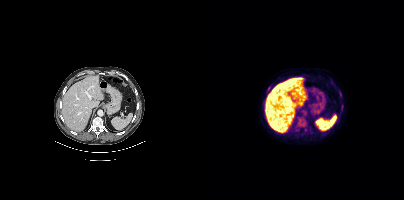
{"modality":"PSMA PET/CT","view":"axial","tracer":"18F","image_size":[404,200],"boxes_on":"pet_panel","coord_format":"x0,y0,x1,y1","lesion_bboxes":[],"small_foci_centers":[[340,93],[341,110]]}